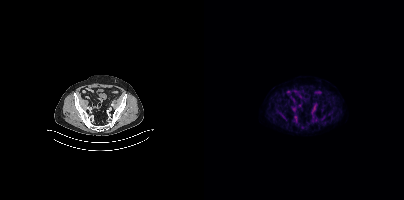
Coordinates are pixels of the whole 404×200 image, on the PET (right) panel. PSMA-avid tumor lesion bounding boxes (x1, y1, x2, y2): x1=321 y1=115 x2=325 y2=120 / x1=281 y1=114 x2=287 y2=120. Small PSMA-avid focus (2 to 4 PET voxels across) near (center x, center y): (279, 113).
modality: PSMA PET/CT | tracer: 18F | view: axial